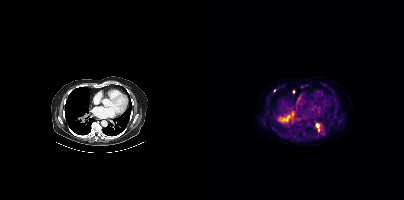
Findings: Coordinates are pixels of the whole 404×200 image, on the PET (right) panel. PSMA-avid tumor lesion bounding boxes (x0, y0)-(x1, y1): (278, 116)-(290, 121); (316, 124)-(319, 132). Small PSMA-avid foci (2 to 4 PET voxels across) near (center x, center y): (292, 114); (302, 86); (274, 90); (293, 91).
Technique: Left: CT. Right: PSMA PET, same axial level, 18F tracer. slice position z = -0 mm. PET matrix 200×200, 4.1 mm in-plane voxel size.